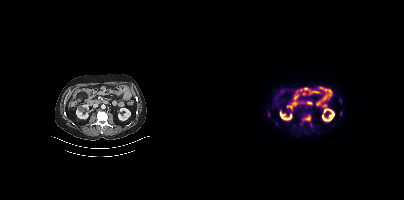
Technique: Paired axial CT (left) and PSMA PET (right), [18F]PSMA-1007 tracer. acquired on Siemens Biograph mCT Flow 20. slice position z = -1276 mm. PET matrix 200×200, 4.1 mm in-plane voxel size.
Findings: Coordinates are pixels of the whole 404×200 image, on the PET (right) panel. PSMA-avid tumor lesion bounding box (x0, y0)-(x1, y1): (302, 115)-(310, 120). Small PSMA-avid foci (2 to 4 PET voxels across) near (center x, center y): (340, 114) / (268, 115).